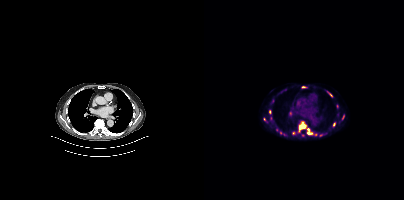
Findings: Coordinates are pixels of the whole 404×200 image, on the PET (right) panel. (showing 11 of 13 foci) PSMA-avid tumor lesion bounding boxes (x0,y0,x1,y1): [299,124,305,129]; [327,91,332,97]; [308,132,312,134]; [302,86,306,87]. Small PSMA-avid foci (2 to 4 PET voxels across) near (center x, center y): (270, 111); (334, 124); (293, 133); (264, 119); (343, 117); (308, 129); (280, 132).
Technique: Paired axial CT (left) and PSMA PET (right), [18F]PSMA-1007 tracer.